- Two-panel axial: CT | PSMA PET, [18F]PSMA-1007 tracer
- slice 65 of 409
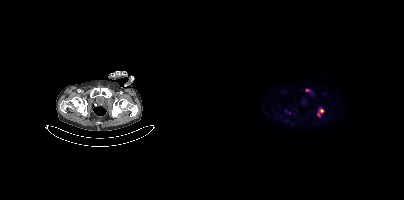
Findings: Coordinates are pixels of the whole 404×200 image, on the PET (right) panel. PSMA-avid tumor lesion bounding box (x0, y0)-(x1, y1): (317, 108)-(323, 116). Small PSMA-avid focus (2 to 4 PET voxels across) near (center x, center y): (307, 90).